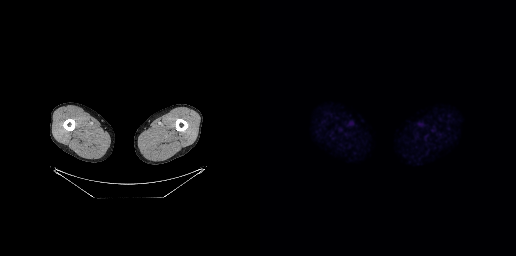
Left: CT. Right: PSMA PET, same axial level, 18F-PSMA tracer. Acquired on GE Discovery 690. No tumor lesions annotated on this slice.